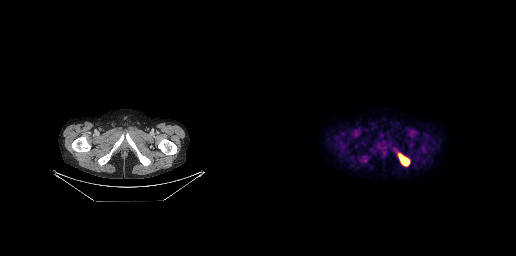
Coordinates are pixels of the whole 516×256 image, on the PET (right) panel. PSMA-avid tumor lesion bounding box (x0, y0)-(x1, y1): (398, 154)-(409, 165).
modality: PSMA PET/CT | tracer: [18F]PSMA-1007 | view: axial